- Paired axial CT (left) and PSMA PET (right), [18F]PSMA-1007 tracer
- acquired on Siemens Biograph mCT Flow 20
- PET matrix 200×200, 4.1 mm in-plane voxel size
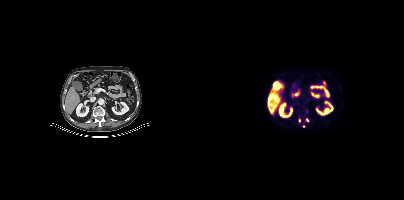
Findings: Coordinates are pixels of the whole 404×200 image, on the PET (right) panel. (showing 3 of 4 foci) Small PSMA-avid foci (2 to 4 PET voxels across) near (center x, center y): (307, 120), (299, 120), (303, 126).